modality: PSMA PET/CT | tracer: 18F | view: axial
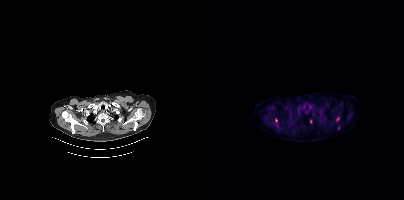
Coordinates are pixels of the whole 404×200 image, on the PET (right) panel. PSMA-avid tumor lesion bounding box (x0,y0,x1,y1): [336,117,339,121]. Small PSMA-avid foci (2 to 4 PET voxels across) near (center x, center y): (310, 121), (276, 120), (338, 127).